modality: PSMA PET/CT | tracer: 68Ga-PSMA | view: axial | PET matrix: 256×256
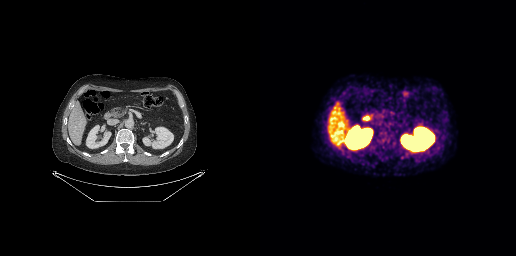
No tumor lesions annotated on this slice.